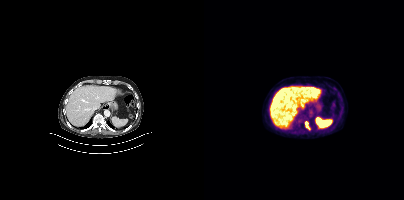
Paired axial CT (left) and PSMA PET (right), [18F]PSMA-1007 tracer. Acquired on Siemens Biograph mCT Flow 20. PET matrix 200×200, 4.1 mm in-plane voxel size. Coordinates are pixels of the whole 404×200 image, on the PET (right) panel. PSMA-avid tumor lesion bounding box (x1, y1, x2, y2): x1=305 y1=122 x2=308 y2=127.